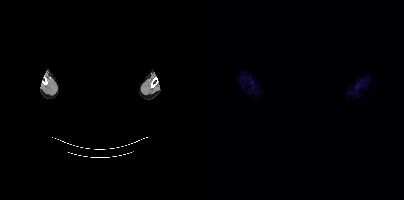
{"modality":"PSMA PET/CT","view":"axial","tracer":"18F","image_size":[404,200],"boxes_on":"pet_panel","coord_format":"x0,y0,x1,y1","psma_avid_lesions":false,"redaction":"head region blanked (face removed)"}